Two-panel axial: CT | PSMA PET, 18F-PSMA tracer. Slice 203 of 448. PET matrix 200×200, 4.1 mm in-plane voxel size.
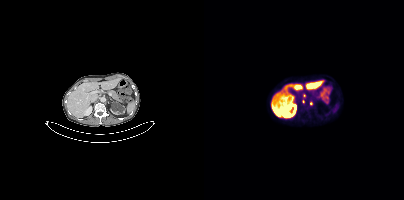
Coordinates are pixels of the whole 404×200 image, on the PET (right) panel. (showing 1 of 3 foci) Small PSMA-avid focus (2 to 4 PET voxels across) near (center x, center y): (304, 95).